Left: CT. Right: PSMA PET, same axial level, 18F tracer. Acquired on Siemens Biograph mCT Flow 20.
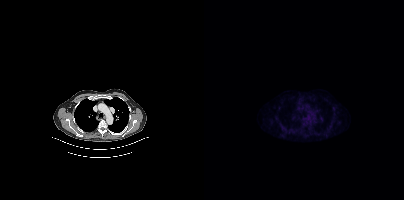
Negative for PSMA-avid disease on this slice.